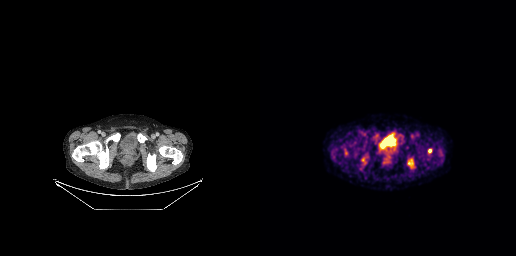
Technique: Two-panel axial: CT | PSMA PET, [18F]PSMA-1007 tracer.
Findings: Coordinates are pixels of the whole 516×256 image, on the PET (right) panel. PSMA-avid tumor lesion bounding boxes (x0, y0)-(x1, y1): (407, 158)-(414, 167) | (345, 149)-(347, 154). Small PSMA-avid focus (2 to 4 PET voxels across) near (center x, center y): (429, 150).